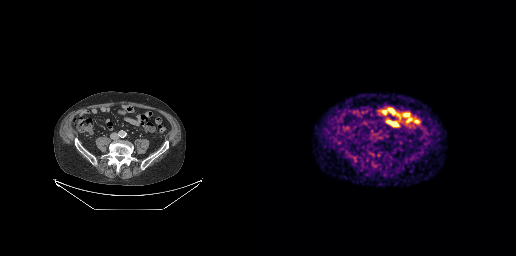
No PSMA-avid tumor lesions on this slice.